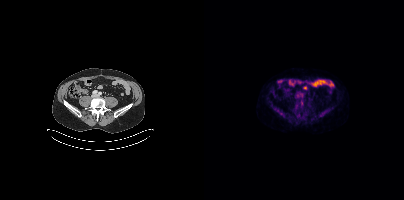
- Left: CT. Right: PSMA PET, same axial level, [18F]PSMA-1007 tracer
Findings: This slice has no annotated PSMA-avid lesion.